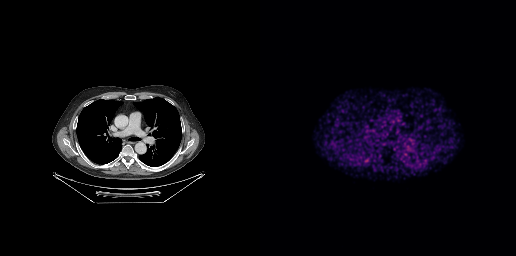
- Paired axial CT (left) and PSMA PET (right), [68Ga]Ga-PSMA-11 tracer
- slice position z = -433 mm
- PET matrix 256×256, 2.7 mm in-plane voxel size
Findings: Negative for PSMA-avid disease on this slice.